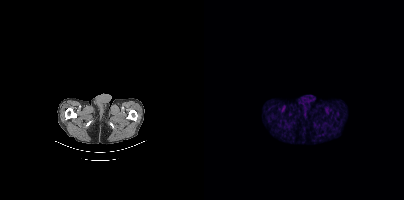
This slice has no annotated PSMA-avid lesion.
modality: PSMA PET/CT | tracer: 18F-PSMA | view: axial | PET matrix: 200×200